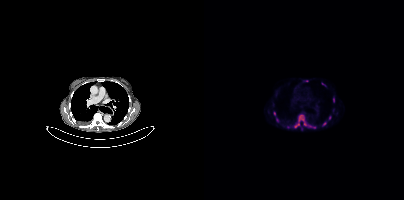
Findings: Coordinates are pixels of the whole 404×200 image, on the PET (right) panel. (showing 7 of 9 foci) PSMA-avid tumor lesion bounding box (x0, y0)-(x1, y1): (294, 114)-(315, 128). Small PSMA-avid foci (2 to 4 PET voxels across) near (center x, center y): (324, 123) / (333, 99) / (274, 113) / (329, 117) / (322, 83) / (277, 120).
Technique: Left: CT. Right: PSMA PET, same axial level, 18F-PSMA tracer. acquired on Siemens Biograph mCT Flow 20. slice 237 of 354. PET matrix 200×200, 4.1 mm in-plane voxel size.